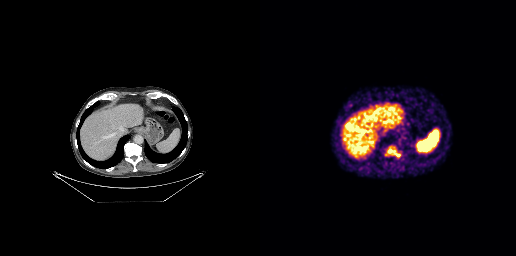
modality: PSMA PET/CT | tracer: [68Ga]Ga-PSMA-11 | view: axial
Coordinates are pixels of the whole 516×256 image, on the PET (right) panel. (showing 2 of 3 foci) PSMA-avid tumor lesion bounding boxes (x1, y1, x2, y2): x1=390 y1=149 x2=394 y2=153 / x1=385 y1=153 x2=389 y2=155.